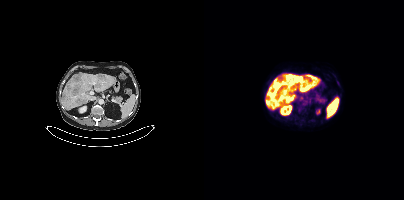
Left: CT. Right: PSMA PET, same axial level, 18F-PSMA tracer. Coordinates are pixels of the whole 404×200 image, on the PET (right) panel. (showing 4 of 5 foci) PSMA-avid tumor lesion bounding boxes (x0,y0,x1,y1): [295,76,303,81]; [273,82,280,89]; [300,83,306,89]; [300,96,303,100].